- Paired axial CT (left) and PSMA PET (right), [68Ga]Ga-PSMA-11 tracer
- slice 83 of 195
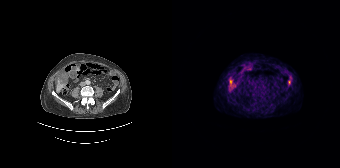
Findings: Coordinates are pixels of the whole 340×168 image, on the PET (right) panel. PSMA-avid tumor lesion bounding box (x0, y0)-(x1, y1): (229, 79)-(235, 86).